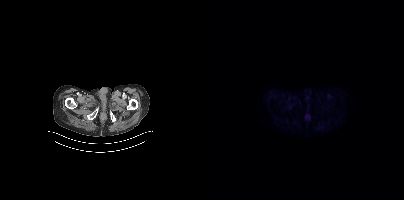
{"modality":"PSMA PET/CT","view":"axial","tracer":"[18F]PSMA-1007","image_size":[404,200],"boxes_on":"pet_panel","coord_format":"x0,y0,x1,y1","psma_avid_lesions":false}